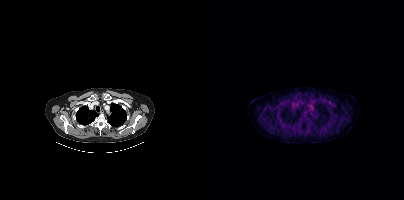
Findings: This slice has no annotated PSMA-avid lesion.
- Paired axial CT (left) and PSMA PET (right), 18F tracer
- acquired on Siemens Biograph mCT Flow 20